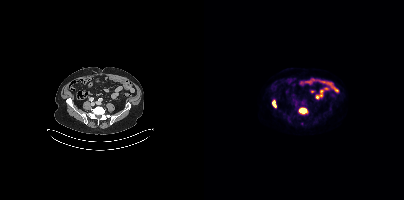
Coordinates are pixels of the whole 404×200 image, on the PET (right) panel. PSMA-avid tumor lesion bounding boxes (x1, y1, x2, y2): x1=298 y1=107 x2=307 y2=114 | x1=272 y1=100 x2=276 y2=107.